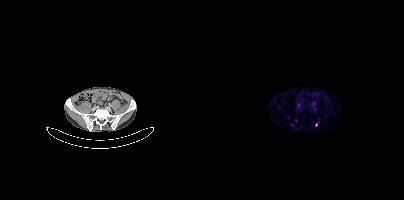
modality: PSMA PET/CT | tracer: 68Ga | view: axial
Coordinates are pixels of the whole 404×200 image, on the PET (right) panel. Small PSMA-avid foci (2 to 4 PET voxels across) near (center x, center y): (298, 104); (292, 125); (316, 124).